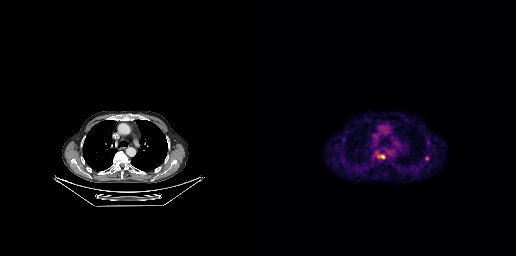
{"modality":"PSMA PET/CT","view":"axial","tracer":"18F-PSMA","image_size":[516,256],"boxes_on":"pet_panel","coord_format":"x0,y0,x1,y1","lesion_bboxes":[[425,156,429,160]],"small_foci_centers":[[382,156]]}